- Two-panel axial: CT | PSMA PET, 18F tracer
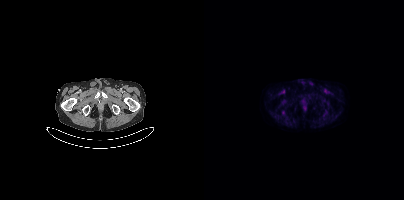
Findings: This slice has no annotated PSMA-avid lesion.